Technique: Paired axial CT (left) and PSMA PET (right), [18F]PSMA-1007 tracer. slice 31 of 438. PET matrix 200×200, 4.1 mm in-plane voxel size.
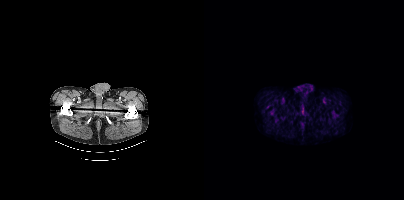
Findings: No PSMA-avid tumor lesions on this slice.